modality: PSMA PET/CT | tracer: 18F | view: axial
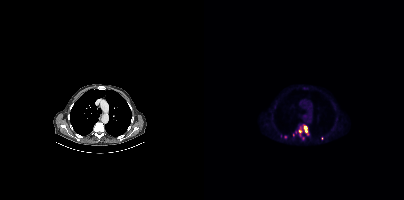
Coordinates are pixels of the whole 404×200 image, on the PET (right) panel. (showing 5 of 9 foci) PSMA-avid tumor lesion bounding box (x0, y0)-(x1, y1): (304, 125)-(307, 132). Small PSMA-avid foci (2 to 4 PET voxels across) near (center x, center y): (300, 131) | (308, 134) | (303, 138) | (285, 136).